Technique: Two-panel axial: CT | PSMA PET, 18F-PSMA tracer. acquired on Siemens Biograph mCT Flow 20. slice 193 of 397.
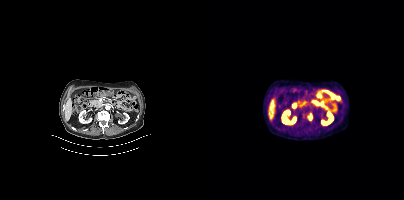
Findings: Coordinates are pixels of the whole 404×200 image, on the PET (right) panel. PSMA-avid tumor lesion bounding box (x0,y0,x1,y1): [308,116,311,120].